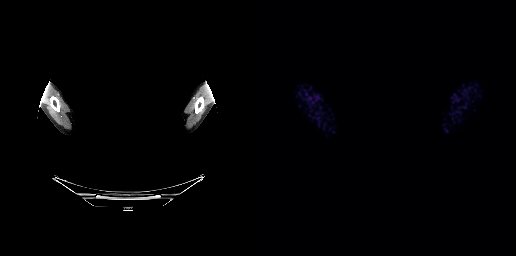
{"modality":"PSMA PET/CT","view":"axial","tracer":"[68Ga]Ga-PSMA-11","image_size":[516,256],"boxes_on":"pet_panel","coord_format":"x0,y0,x1,y1","psma_avid_lesions":false,"de-identification":"facial region redacted"}